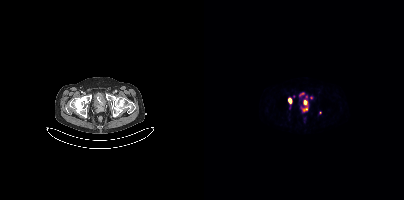
Two-panel axial: CT | PSMA PET, [68Ga]Ga-PSMA-11 tracer. Acquired on Siemens Biograph mCT Flow 20. Slice 64 of 411. PET matrix 200×200, 4.1 mm in-plane voxel size. Coordinates are pixels of the whole 404×200 image, on the PET (right) panel. (showing 6 of 7 foci) PSMA-avid tumor lesion bounding boxes (x0,y0,x1,y1): [302,100,307,111], [288,98,291,103], [299,93,304,95]. Small PSMA-avid foci (2 to 4 PET voxels across) near (center x, center y): (306, 96), (320, 112), (293, 96).